Left: CT. Right: PSMA PET, same axial level, 18F tracer. Any black rectangle over the head is a privacy mask, not anatomy.
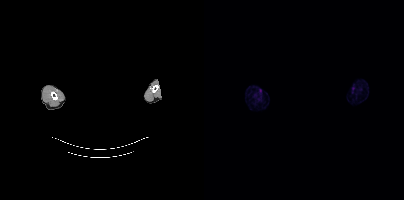
This slice has no annotated PSMA-avid lesion.